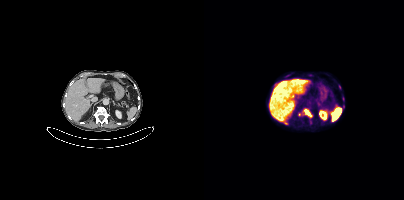
{"modality":"PSMA PET/CT","view":"axial","tracer":"18F-PSMA","image_size":[404,200],"boxes_on":"pet_panel","coord_format":"x0,y0,x1,y1","partial":true,"lesion_bboxes":[[304,109,311,117]]}